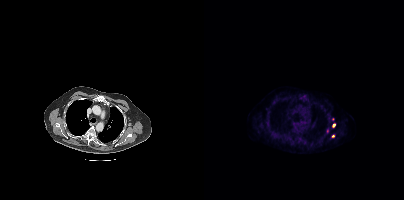
Left: CT. Right: PSMA PET, same axial level, [18F]PSMA-1007 tracer. Acquired on Siemens Biograph mCT Flow 20. Coordinates are pixels of the whole 404×200 image, on the PET (right) panel. Small PSMA-avid foci (2 to 4 PET voxels across) near (center x, center y): (333, 125) (327, 131) (333, 135).